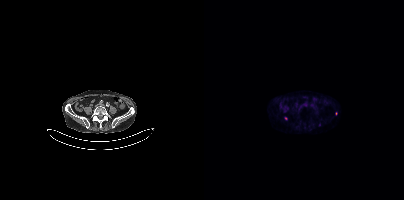
{"modality":"PSMA PET/CT","view":"axial","tracer":"18F","image_size":[404,200],"boxes_on":"pet_panel","coord_format":"x0,y0,x1,y1","lesion_bboxes":[],"small_foci_centers":[[336,113],[285,118],[319,124]]}